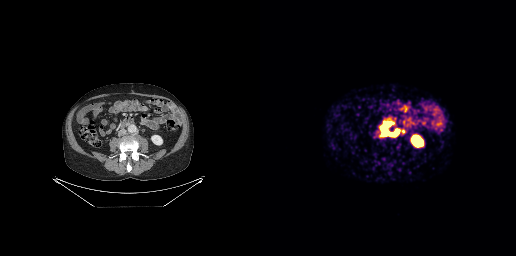
Technique: Left: CT. Right: PSMA PET, same axial level, 68Ga-PSMA tracer. acquired on GE Discovery 690. slice position z = -645 mm.
Findings: Coordinates are pixels of the whole 516×256 image, on the PET (right) panel. PSMA-avid tumor lesion bounding boxes (x1, y1, x2, y2): x1=382 y1=128 x2=398 y2=135 | x1=386 y1=122 x2=391 y2=126 | x1=400 y1=129 x2=404 y2=133.